Paired axial CT (left) and PSMA PET (right), 18F tracer.
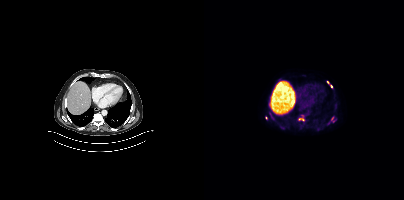
Coordinates are pixels of the whole 404×200 image, on the PET (right) panel. PSMA-avid tumor lesion bounding boxes (partial; 3 more foci not listed):
| # | x0 | y0 | x1 | y1 |
|---|---|---|---|---|
| 1 | 298 | 118 | 304 | 120 |
Small PSMA-avid foci (2 to 4 PET voxels across) near (center x, center y): (328, 82); (331, 86); (332, 118); (333, 121).